Privacy masking over the head, with the pixels inside a rectangle set to black. Left: CT. Right: PSMA PET, same axial level, 68Ga tracer. Acquired on Siemens Biograph 64-4R TruePoint. Slice position z = -668 mm. PET matrix 168×168, 4.1 mm in-plane voxel size.
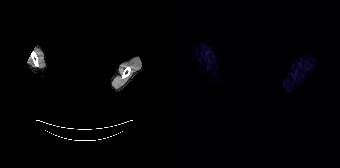
This slice has no annotated PSMA-avid lesion.